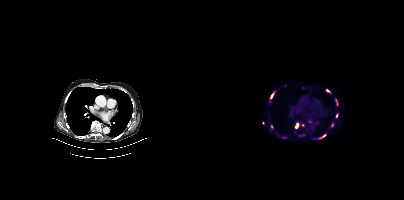
{"image_size":[404,200],"boxes_on":"pet_panel","coord_format":"x0,y0,x1,y1","partial":true,"lesion_bboxes":[[295,123,298,128],[319,134,326,138],[270,93,273,98]],"small_foci_centers":[[327,91],[271,126],[332,125],[302,124],[336,115]],"modality":"PSMA PET/CT","view":"axial","tracer":"[68Ga]Ga-PSMA-11"}